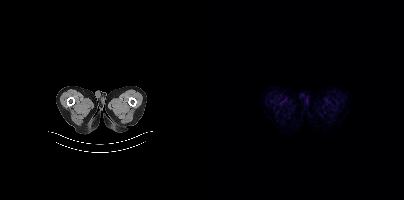
- Left: CT. Right: PSMA PET, same axial level, 18F-PSMA tracer
- acquired on Siemens Biograph mCT Flow 20
- slice 17 of 413
Findings: This slice has no annotated PSMA-avid lesion.